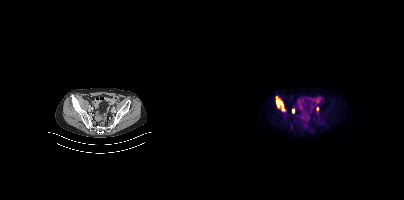
Coordinates are pixels of the whole 404×200 image, on the PET (right) panel. (showing 3 of 4 foci) PSMA-avid tumor lesion bounding box (x0, y0)-(x1, y1): (276, 96)-(285, 111). Small PSMA-avid foci (2 to 4 PET voxels across) near (center x, center y): (293, 110) | (317, 108).